modality: PSMA PET/CT | tracer: 18F | view: axial
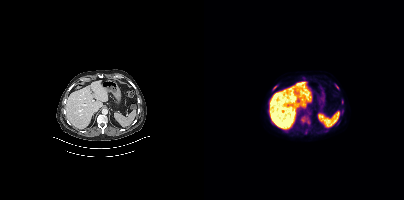
Coordinates are pixels of the whole 404×200 image, on the PET (right) panel. (showing 5 of 6 foci) PSMA-avid tumor lesion bounding box (x0,y0,x1,y1): [336,85,338,89]. Small PSMA-avid foci (2 to 4 PET voxels across) near (center x, center y): (274, 87) (303, 120) (342, 101) (342, 109).